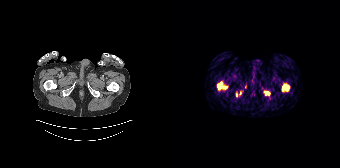
modality: PSMA PET/CT | tracer: [68Ga]Ga-PSMA-11 | view: axial
Coordinates are pixels of the whole 340×168 image, on the PET (right) panel. (showing 4 of 6 foci) PSMA-avid tumor lesion bounding boxes (x0, y0)-(x1, y1): (282, 84)-(289, 91) | (217, 82)-(222, 88) | (264, 91)-(269, 95). Small PSMA-avid focus (2 to 4 PET voxels across) near (center x, center y): (225, 87).